modality: PSMA PET/CT | tracer: 18F-PSMA | view: axial
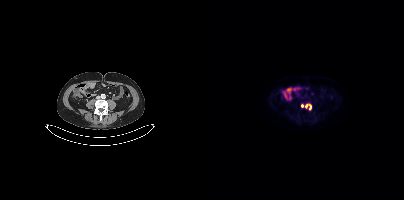
Coordinates are pixels of the whole 404×200 image, on the PET (right) panel. PSMA-avid tumor lesion bounding box (x0,y0,x1,y1): [310,105,311,109]. Small PSMA-avid foci (2 to 4 PET voxels across) near (center x, center y): (306, 106), (302, 105).